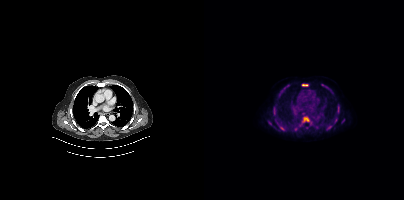
{"modality":"PSMA PET/CT","view":"axial","tracer":"18F","image_size":[404,200],"boxes_on":"pet_panel","coord_format":"x0,y0,x1,y1","partial":true,"lesion_bboxes":[[303,117,309,121],[337,104,339,113],[273,107,275,114],[302,84,308,86],[279,125,284,130],[327,125,331,129],[334,118,337,122],[321,84,326,87]],"small_foci_centers":[[316,127],[343,120],[270,123],[288,85],[284,88],[306,127]]}